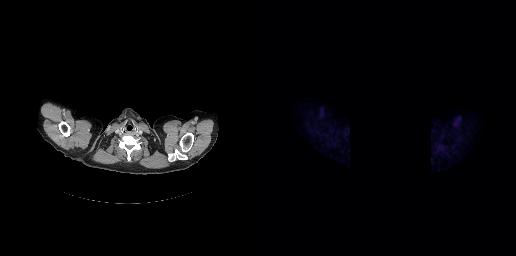
Two-panel axial: CT | PSMA PET, 18F-PSMA tracer. Acquired on GE Discovery 690. PET matrix 256×256, 2.7 mm in-plane voxel size. Any black rectangle here is a de-identification mask. This slice has no annotated PSMA-avid lesion.